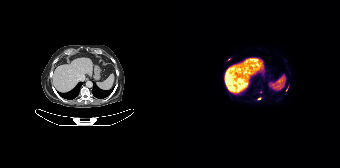
{"modality":"PSMA PET/CT","view":"axial","tracer":"18F","image_size":[340,168],"boxes_on":"pet_panel","coord_format":"x0,y0,x1,y1","partial":true,"lesion_bboxes":[[286,86,288,91]],"small_foci_centers":[[259,98],[228,59]]}